Technique: Left: CT. Right: PSMA PET, same axial level, 18F-PSMA tracer. PET matrix 256×256, 2.7 mm in-plane voxel size.
Note: De-identified by setting a box covering the face to black before release.
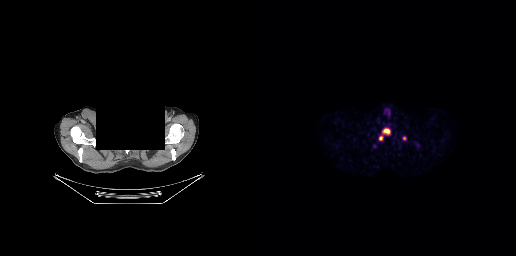
Findings: Coordinates are pixels of the whole 516×256 image, on the PET (right) panel. PSMA-avid tumor lesion bounding box (x0,y0,x1,y1): [379,128,390,140]. Small PSMA-avid focus (2 to 4 PET voxels across) near (center x, center y): (404, 138).